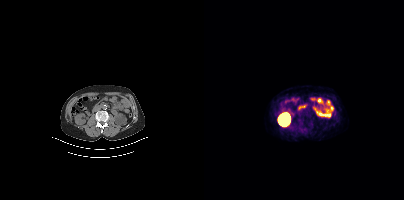
{"image_size":[404,200],"boxes_on":"pet_panel","coord_format":"x0,y0,x1,y1","psma_avid_lesions":false,"modality":"PSMA PET/CT","view":"axial","tracer":"[68Ga]Ga-PSMA-11"}